- Two-panel axial: CT | PSMA PET, 18F tracer
- slice 97 of 401
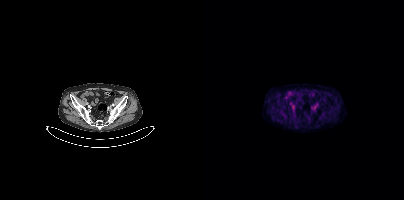
Findings: Negative for PSMA-avid disease on this slice.